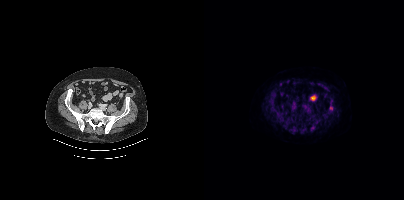
- Paired axial CT (left) and PSMA PET (right), 18F tracer
- acquired on Siemens Biograph mCT Flow 20
- PET matrix 200×200, 4.1 mm in-plane voxel size
Findings: Coordinates are pixels of the whole 404×200 image, on the PET (right) panel. Small PSMA-avid focus (2 to 4 PET voxels across) near (center x, center y): (331, 107).